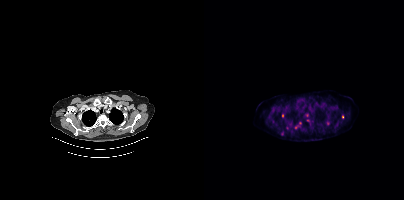
Coordinates are pixels of the whole 404×200 image, on the PET (right) panel. PSMA-avid tumor lesion bounding boxes:
| # | x0 | y0 | x1 | y1 |
|---|---|---|---|---|
| 1 | 342 | 114 | 343 | 118 |
Small PSMA-avid foci (2 to 4 PET voxels across) near (center x, center y): (300, 123); (296, 127); (282, 133); (282, 115); (287, 127).
Two-panel axial: CT | PSMA PET, 18F tracer. PET matrix 200×200, 4.1 mm in-plane voxel size.